- a rectangular block over the head has been blanked out for de-identification
- Two-panel axial: CT | PSMA PET, 18F tracer
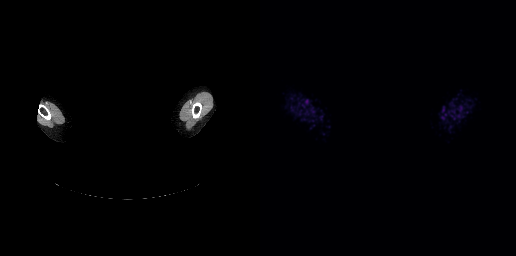
Findings: No tumor lesions annotated on this slice.